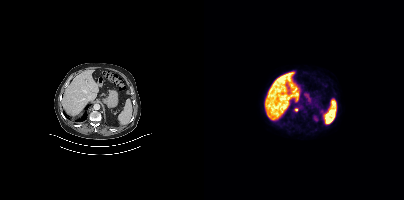
Findings: Coordinates are pixels of the whole 404×200 image, on the PET (right) panel. Small PSMA-avid focus (2 to 4 PET voxels across) near (center x, center y): (296, 109).
- Left: CT. Right: PSMA PET, same axial level, 18F-PSMA tracer
- acquired on Siemens Biograph mCT Flow 20